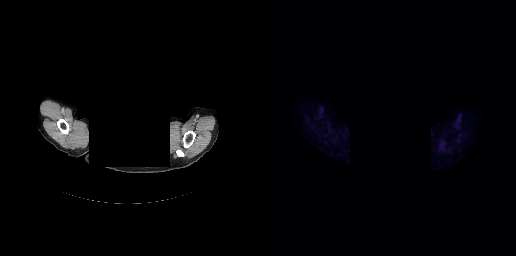
de-identification: head region blanked (face removed) | modality: PSMA PET/CT | tracer: [18F]PSMA-1007 | view: axial
Negative for PSMA-avid disease on this slice.